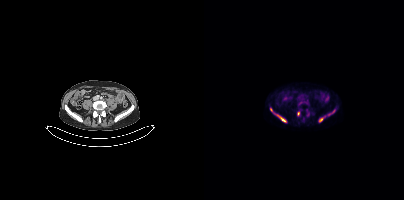
Coordinates are pixels of the whole 404×200 image, on the PET (right) panel. PSMA-avid tumor lesion bounding boxes (x0,y0,x1,y1): [270,108,286,122] [319,116,325,122] [328,110,335,115] [297,111,299,115].